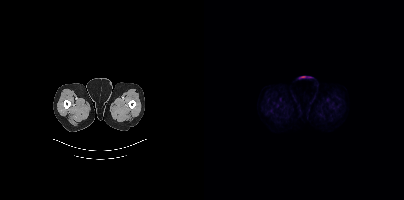
modality: PSMA PET/CT | tracer: 18F | view: axial
Negative for PSMA-avid disease on this slice.